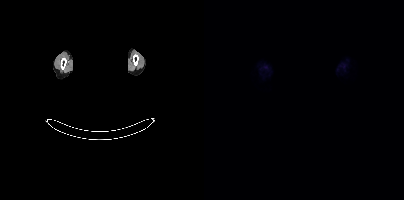
modality: PSMA PET/CT | tracer: 18F | view: axial | PET matrix: 200×200 | de-identification: face masked with black rectangle
Negative for PSMA-avid disease on this slice.